- Paired axial CT (left) and PSMA PET (right), 18F tracer
- slice position z = -939 mm
- PET matrix 200×200, 4.1 mm in-plane voxel size
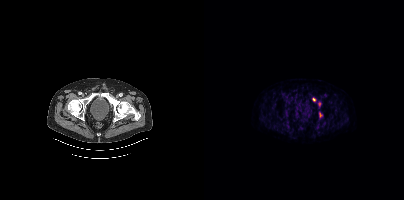
Findings: Coordinates are pixels of the whole 404×200 image, on the PET (right) panel. PSMA-avid tumor lesion bounding box (x1, y1, x2, y2): x1=319 y1=113 x2=321 y2=117. Small PSMA-avid foci (2 to 4 PET voxels across) near (center x, center y): (313, 99) | (319, 104).